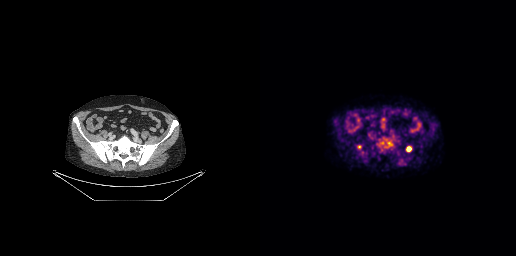
- Paired axial CT (left) and PSMA PET (right), 18F-PSMA tracer
- acquired on GE Discovery 690
Findings: Coordinates are pixels of the whole 516×256 image, on the PET (right) panel. PSMA-avid tumor lesion bounding box (x0,y0,x1,y1): [406,146,411,151]. Small PSMA-avid foci (2 to 4 PET voxels across) near (center x, center y): (359, 146), (382, 142).